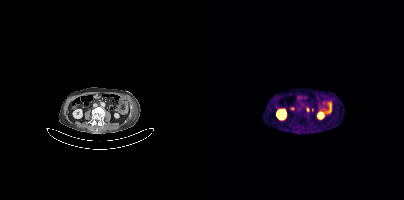
Findings: Coordinates are pixels of the whole 404×200 image, on the PET (right) panel. PSMA-avid tumor lesion bounding box (x0,y0,x1,y1): [306,107,309,111].
Technique: Two-panel axial: CT | PSMA PET, 68Ga tracer. slice 170 of 413. PET matrix 200×200, 4.1 mm in-plane voxel size.